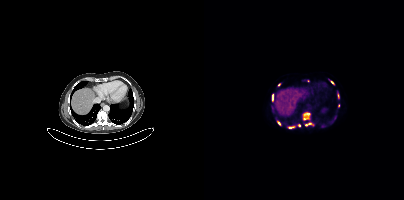
Paired axial CT (left) and PSMA PET (right), 18F-PSMA tracer. PET matrix 200×200, 4.1 mm in-plane voxel size.
Coordinates are pixels of the whole 404×200 image, on the PET (right) panel. PSMA-avid tumor lesion bounding boxes (partial; 2 more foci not listed):
| # | x0 | y0 | x1 | y1 |
|---|---|---|---|---|
| 1 | 303 | 112 | 309 | 120 |
| 2 | 306 | 122 | 312 | 126 |
| 3 | 272 | 94 | 273 | 100 |
| 4 | 277 | 121 | 280 | 125 |
| 5 | 288 | 126 | 293 | 128 |
| 6 | 337 | 93 | 339 | 97 |
Small PSMA-avid foci (2 to 4 PET voxels across) near (center x, center y): (332, 82); (308, 80); (338, 105); (279, 83).